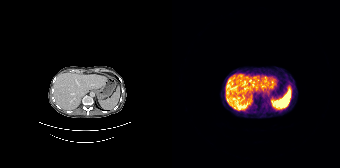
{"modality":"PSMA PET/CT","view":"axial","tracer":"68Ga-PSMA","image_size":[340,168],"boxes_on":"pet_panel","coord_format":"x0,y0,x1,y1","psma_avid_lesions":false}